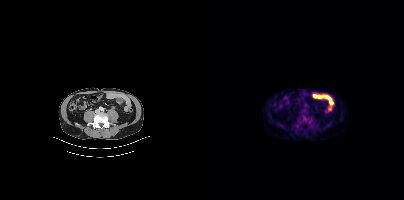
modality: PSMA PET/CT | tracer: 18F | view: axial | PET matrix: 200×200
Coordinates are pixels of the whole 404×200 image, on the PET (right) panel. PSMA-avid tumor lesion bounding box (x0,y0,x1,y1): [302,115,312,125].